Paired axial CT (left) and PSMA PET (right), 18F-PSMA tracer. Slice position z = -614 mm.
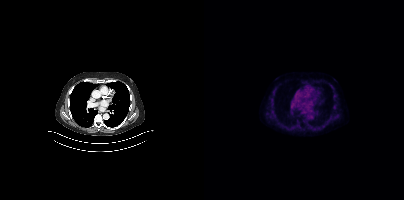
Negative for PSMA-avid disease on this slice.